De-identified by setting a box covering the face to black before release. Left: CT. Right: PSMA PET, same axial level, [68Ga]Ga-PSMA-11 tracer. Acquired on Siemens Biograph 64-4R TruePoint. Slice position z = -65 mm.
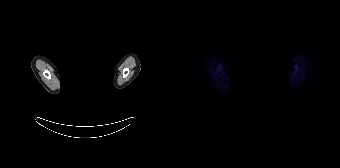
No PSMA-avid tumor lesions on this slice.